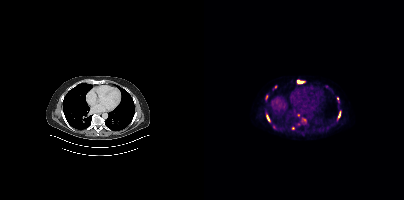
- Paired axial CT (left) and PSMA PET (right), 18F tracer
- acquired on Siemens Biograph mCT Flow 20
- slice position z = -546 mm
Findings: Coordinates are pixels of the whole 404×200 image, on the PET (right) panel. (showing 6 of 9 foci) PSMA-avid tumor lesion bounding boxes (x0, y0)-(x1, y1): (297, 80)-(303, 83) | (266, 115)-(269, 121) | (338, 111)-(340, 117). Small PSMA-avid foci (2 to 4 PET voxels across) near (center x, center y): (293, 128) | (304, 119) | (337, 98).